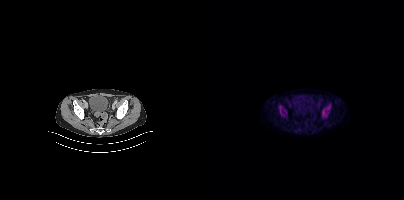
Findings: Coordinates are pixels of the whole 404×200 image, on the PET (right) panel. (showing 2 of 3 foci) PSMA-avid tumor lesion bounding boxes (x0,y0,x1,y1): [280,110,282,114] [323,110,324,115].
- Two-panel axial: CT | PSMA PET, 18F-PSMA tracer
- acquired on Siemens Biograph mCT Flow 20
- PET matrix 200×200, 4.1 mm in-plane voxel size